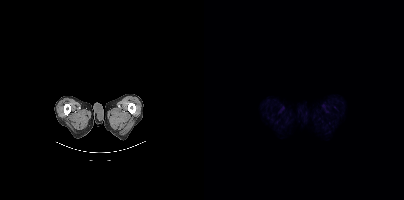
Findings: No PSMA-avid tumor lesions on this slice.
- Paired axial CT (left) and PSMA PET (right), [18F]PSMA-1007 tracer